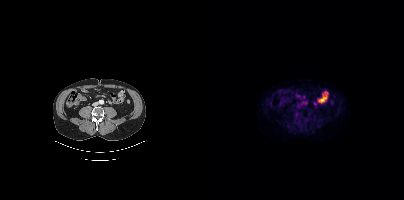
- Left: CT. Right: PSMA PET, same axial level, [18F]PSMA-1007 tracer
- acquired on Siemens Biograph mCT Flow 20
Findings: No PSMA-avid tumor lesions on this slice.